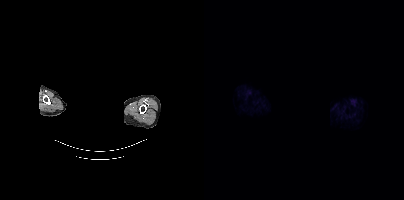
Findings: Negative for PSMA-avid disease on this slice.
- the face region was removed for patient privacy by blanking a rectangle over the head
- Paired axial CT (left) and PSMA PET (right), 18F tracer
- PET matrix 200×200, 4.1 mm in-plane voxel size